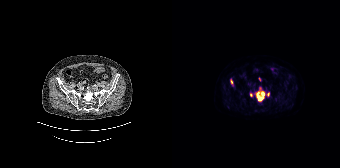
{"modality":"PSMA PET/CT","view":"axial","tracer":"18F","image_size":[340,168],"boxes_on":"pet_panel","coord_format":"x0,y0,x1,y1","lesion_bboxes":[[255,87,265,101],[230,79,233,85],[267,92,269,96]],"small_foci_centers":[[251,94],[259,78]]}